Paired axial CT (left) and PSMA PET (right), 18F tracer.
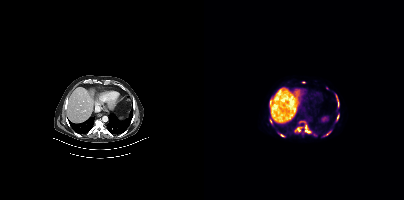
Coordinates are pixels of the whole 404×200 image, on the PET (right) panel. (showing 6 of 9 foci) PSMA-avid tumor lesion bounding boxes (x0,y0,x1,y1): [305,125,310,132], [297,127,300,131]. Small PSMA-avid foci (2 to 4 PET voxels across) near (center x, center y): (282, 135), (327, 133), (337, 117), (270, 121).